Technique: Left: CT. Right: PSMA PET, same axial level, 18F tracer. PET matrix 200×200, 4.1 mm in-plane voxel size.
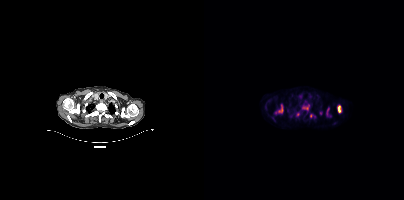
Findings: Coordinates are pixels of the whole 404×200 image, on the PET (right) panel. PSMA-avid tumor lesion bounding boxes (x0, y0)-(x1, y1): (275, 104)-(283, 114) / (337, 105)-(341, 112) / (303, 107)-(308, 109) / (326, 108)-(329, 115). Small PSMA-avid foci (2 to 4 PET voxels across) near (center x, center y): (310, 116) / (320, 113) / (308, 104) / (297, 114).